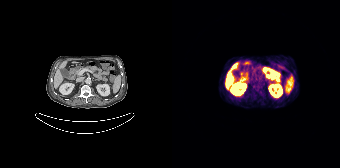
Paired axial CT (left) and PSMA PET (right), 68Ga tracer. No PSMA-avid tumor lesions on this slice.